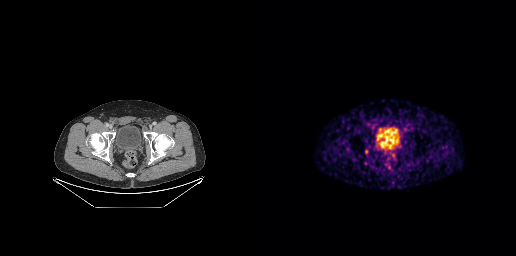
modality: PSMA PET/CT | tracer: 68Ga | view: axial | PET matrix: 256×256
Coordinates are pixels of the whole 516×256 image, on the PET (right) panel. (showing 1 of 2 foci) PSMA-avid tumor lesion bounding box (x1, y1, x2, y2): x1=365 y1=149 x2=368 y2=153.